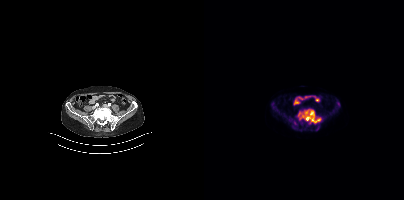
{"modality":"PSMA PET/CT","view":"axial","tracer":"18F","image_size":[404,200],"boxes_on":"pet_panel","coord_format":"x0,y0,x1,y1","lesion_bboxes":[[298,109,321,123],[336,101,340,107]],"small_foci_centers":[[293,127],[295,124]]}